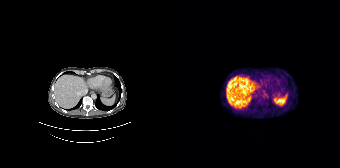
Negative for PSMA-avid disease on this slice.
modality: PSMA PET/CT | tracer: [68Ga]Ga-PSMA-11 | view: axial